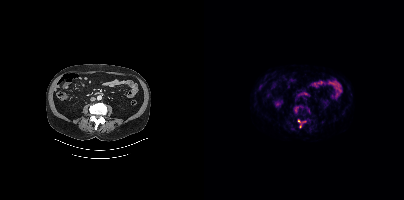
Left: CT. Right: PSMA PET, same axial level, [18F]PSMA-1007 tracer. Acquired on Siemens Biograph mCT Flow 20. Slice position z = -747 mm. Coordinates are pixels of the whole 404×200 image, on the PET (right) panel. (showing 3 of 4 foci) Small PSMA-avid foci (2 to 4 PET voxels across) near (center x, center y): (299, 120) (300, 125) (303, 121).